- Two-panel axial: CT | PSMA PET, [18F]PSMA-1007 tracer
- acquired on Siemens Biograph mCT Flow 20
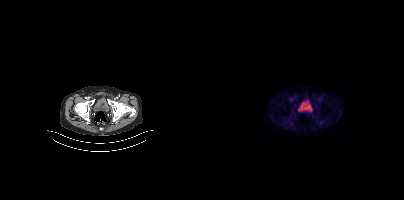
Findings: No tumor lesions annotated on this slice.